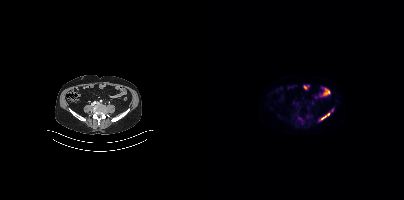
Coordinates are pixels of the whole 404×200 image, on the PET (right) panel. (showing 1 of 3 foci) PSMA-avid tumor lesion bounding box (x1, y1, x2, y2): x1=319 y1=112 x2=330 y2=120.
modality: PSMA PET/CT | tracer: [18F]PSMA-1007 | view: axial | PET matrix: 200×200